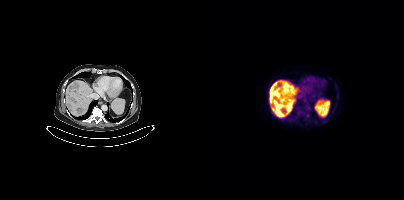
Left: CT. Right: PSMA PET, same axial level, [18F]PSMA-1007 tracer. Slice position z = -1161 mm. Coordinates are pixels of the whole 404×200 image, on the PET (right) panel. (showing 2 of 3 foci) PSMA-avid tumor lesion bounding box (x0, y0)-(x1, y1): (270, 88)-(278, 96). Small PSMA-avid focus (2 to 4 PET voxels across) near (center x, center y): (277, 83).